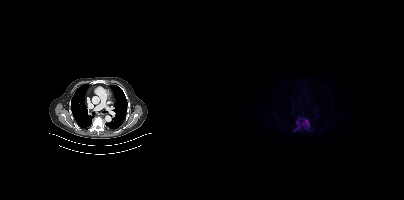
Left: CT. Right: PSMA PET, same axial level, 18F-PSMA tracer. Slice 290 of 395. PET matrix 200×200, 4.1 mm in-plane voxel size. Coordinates are pixels of the whole 404×200 image, on the PET (right) panel. PSMA-avid tumor lesion bounding box (x0,y0,x1,y1): [295,119,309,130].